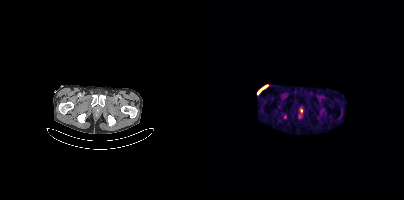
Technique: Paired axial CT (left) and PSMA PET (right), 68Ga-PSMA tracer. acquired on Siemens Biograph mCT Flow 20. PET matrix 200×200, 4.1 mm in-plane voxel size.
Findings: Only PSMA-avid lesion pieces thinner than 2 PET voxels on this slice (not listed).